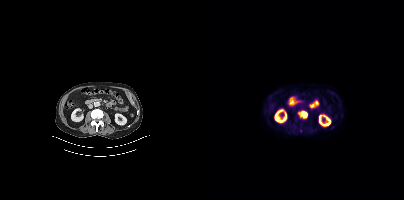
{"modality":"PSMA PET/CT","view":"axial","tracer":"18F-PSMA","image_size":[404,200],"boxes_on":"pet_panel","coord_format":"x0,y0,x1,y1","lesion_bboxes":[[302,112,307,117]]}